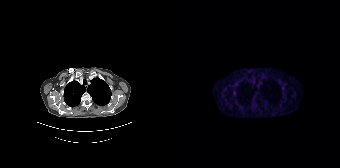
Coordinates are pixels of the whole 340×168 image, on the PET (right) panel. Small PSMA-avid foci (2 to 4 PET voxels across) near (center x, center y): (234, 92); (282, 87).